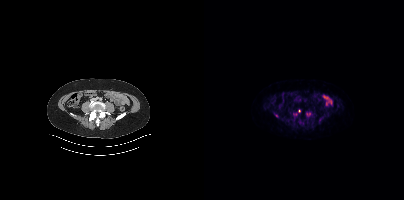
modality: PSMA PET/CT | tracer: 18F-PSMA | view: axial
Only PSMA-avid lesion pieces thinner than 2 PET voxels on this slice (not listed).